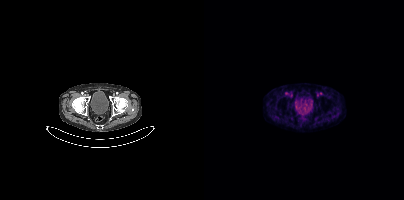
Findings: Negative for PSMA-avid disease on this slice.
- Left: CT. Right: PSMA PET, same axial level, [18F]PSMA-1007 tracer
- acquired on Siemens Biograph mCT Flow 20
- PET matrix 200×200, 4.1 mm in-plane voxel size